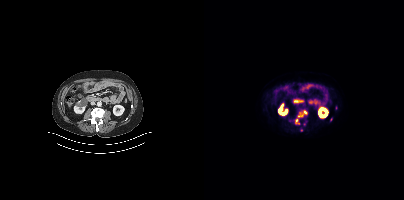
Coordinates are pixels of the whole 404×200 image, on the PET (right) panel. (showing 3 of 5 foci) Small PSMA-avid foci (2 to 4 PET voxels across) near (center x, center y): (305, 112), (296, 120), (301, 115).